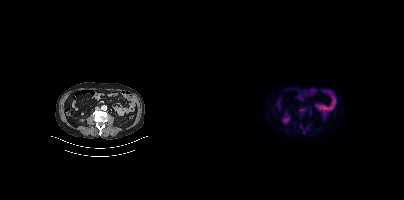
{"modality":"PSMA PET/CT","view":"axial","tracer":"[18F]PSMA-1007","image_size":[404,200],"boxes_on":"pet_panel","coord_format":"x0,y0,x1,y1","lesion_bboxes":[[300,126,308,133],[300,109,305,111]],"small_foci_centers":[[310,111]]}